Two-panel axial: CT | PSMA PET, 18F-PSMA tracer. Acquired on Siemens Biograph mCT Flow 20. PET matrix 200×200, 4.1 mm in-plane voxel size.
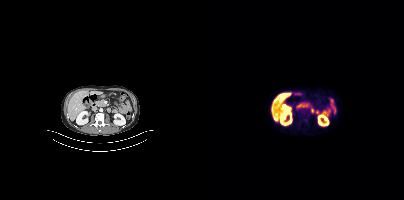
No tumor lesions annotated on this slice.